- Left: CT. Right: PSMA PET, same axial level, 68Ga tracer
- acquired on GE Discovery 690
- PET matrix 256×256, 2.7 mm in-plane voxel size
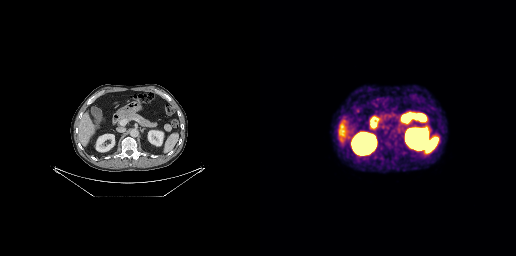
Findings: Coordinates are pixels of the whole 516×256 image, on the PET (right) panel. Small PSMA-avid focus (2 to 4 PET voxels across) near (center x, center y): (427, 130).